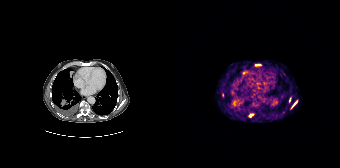
Two-panel axial: CT | PSMA PET, 68Ga-PSMA tracer. Acquired on Siemens Biograph 64-4R TruePoint.
Coordinates are pixels of the whole 340×168 image, on the PET (right) panel. PSMA-avid tumor lesion bounding boxes (partial; 1 more focus not listed):
| # | x0 | y0 | x1 | y1 |
|---|---|---|---|---|
| 1 | 254 | 63 | 261 | 66 |
| 2 | 292 | 101 | 297 | 107 |
| 3 | 249 | 114 | 253 | 117 |
| 4 | 222 | 93 | 224 | 97 |